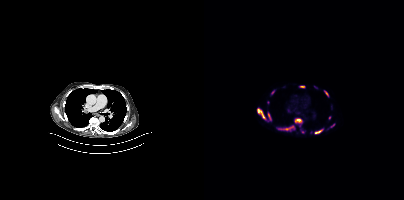
{"modality":"PSMA PET/CT","view":"axial","tracer":"18F-PSMA","image_size":[404,200],"boxes_on":"pet_panel","coord_format":"x0,y0,x1,y1","partial":true,"lesion_bboxes":[[257,108,265,119],[278,126,294,130],[295,118,302,122],[315,129,322,133],[324,91,328,96],[268,112,270,119],[300,86,304,87],[271,90,274,94]],"small_foci_centers":[[332,125],[329,117]]}